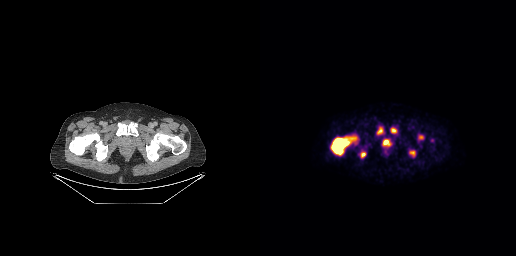
Findings: Coordinates are pixels of the whole 516×256 image, on the PET (right) panel. PSMA-avid tumor lesion bounding boxes (x0, y0)-(x1, y1): (331, 136)-(356, 155) | (383, 139)-(390, 145) | (390, 127)-(397, 133) | (377, 127)-(383, 134) | (409, 150)-(415, 156) | (418, 135)-(423, 139) | (361, 152)-(365, 157).
- Two-panel axial: CT | PSMA PET, 18F-PSMA tracer
- acquired on GE Discovery 690
- PET matrix 256×256, 2.7 mm in-plane voxel size